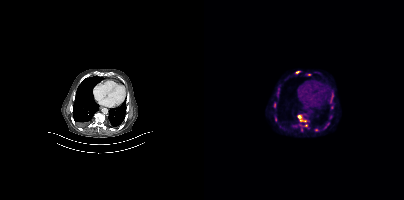
Technique: Paired axial CT (left) and PSMA PET (right), [18F]PSMA-1007 tracer. PET matrix 200×200, 4.1 mm in-plane voxel size.
Findings: Coordinates are pixels of the whole 404×200 image, on the PET (right) panel. (showing 9 of 10 foci) PSMA-avid tumor lesion bounding boxes (x0,y0,x1,y1): [297,115,309,131] [295,71,300,73] [331,95,333,101] [274,103,275,107]. Small PSMA-avid foci (2 to 4 PET voxels across) near (center x, center y): (308, 74) (315, 130) (275, 119) (328, 124) (330, 117).